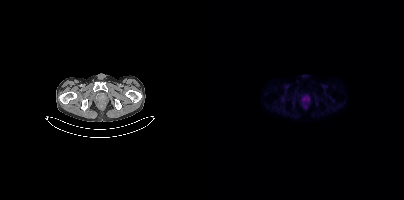
Paired axial CT (left) and PSMA PET (right), 18F tracer. Acquired on Siemens Biograph mCT Flow 20. Only PSMA-avid lesion pieces thinner than 2 PET voxels on this slice (not listed).